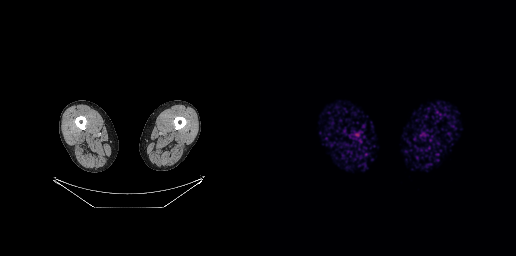
No PSMA-avid tumor lesions on this slice. Two-panel axial: CT | PSMA PET, 68Ga tracer. Acquired on GE Discovery 690. Slice 9 of 299.